- Paired axial CT (left) and PSMA PET (right), 18F-PSMA tracer
- slice 83 of 403
- PET matrix 200×200, 4.1 mm in-plane voxel size
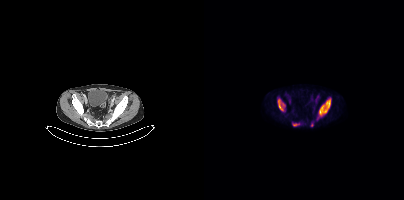
Findings: Coordinates are pixels of the whole 404×200 image, on the PET (right) panel. PSMA-avid tumor lesion bounding boxes (x0,y0,x1,y1): [318,98,331,117], [277,98,285,111], [293,124,299,125]. Small PSMA-avid focus (2 to 4 PET voxels across) near (center x, center y): (311, 125).